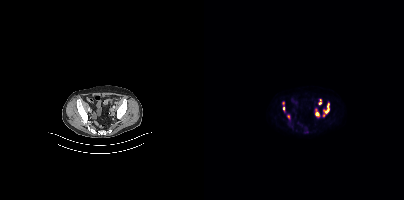
Coordinates are pixels of the whole 404×200 image, on the PET (right) panel. (showing 6 of 7 foci) PSMA-avid tumor lesion bounding boxes (x0,y0,x1,y1): [323,103,329,116]; [315,109,319,115]; [283,107,285,111]. Small PSMA-avid foci (2 to 4 PET voxels across) near (center x, center y): (288, 116); (320, 103); (320, 99).